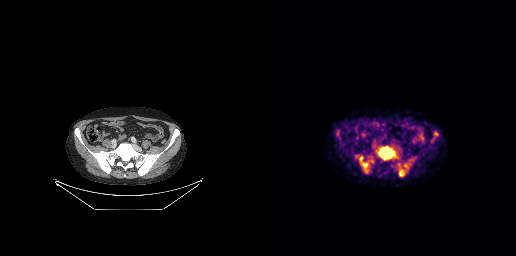
Coordinates are pixels of the whole 516×256 image, on the PET (right) panel. (showing 6 of 7 foci) PSMA-avid tumor lesion bounding boxes (x1, y1, x2, y2): x1=378 y1=146 x2=394 y2=159; x1=397 y1=163 x2=411 y2=176; x1=359 y1=156 x2=369 y2=172; x1=409 y1=159 x2=413 y2=161. Small PSMA-avid foci (2 to 4 PET voxels across) near (center x, center y): (372, 161); (398, 158). Left: CT. Right: PSMA PET, same axial level, 18F tracer. PET matrix 256×256, 2.7 mm in-plane voxel size.